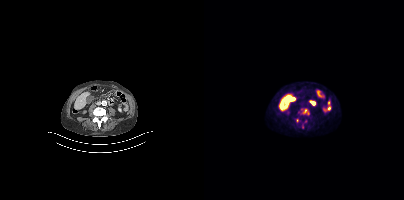
Coordinates are pixels of the whole 404×200 image, on the PET (right) panel. PSMA-avid tumor lesion bounding boxes (partial; 1 more focus not listed):
| # | x0 | y0 | x1 | y1 |
|---|---|---|---|---|
| 1 | 301 | 108 | 309 | 115 |
Small PSMA-avid foci (2 to 4 PET voxels across) near (center x, center y): (297, 120); (305, 121).
Paired axial CT (left) and PSMA PET (right), [18F]PSMA-1007 tracer. Slice position z = -1285 mm. PET matrix 200×200, 4.1 mm in-plane voxel size.